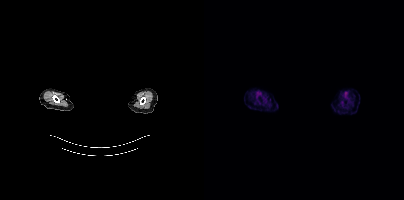
- Paired axial CT (left) and PSMA PET (right), 18F-PSMA tracer
- the head region is masked for de-identification
Findings: No PSMA-avid tumor lesions on this slice.